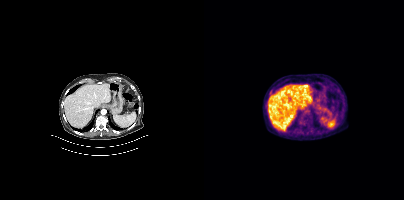
Technique: Left: CT. Right: PSMA PET, same axial level, 18F tracer. acquired on Siemens Biograph mCT Flow 20. PET matrix 200×200, 4.1 mm in-plane voxel size.
Findings: No tumor lesions annotated on this slice.